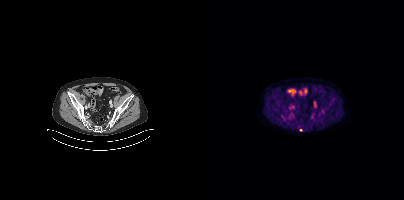
Coordinates are pixels of the whole 404×200 image, on the PET (right) panel. Small PSMA-avid focus (2 to 4 PET voxels across) near (center x, center y): (300, 129).